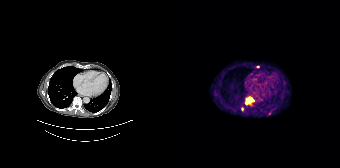
Paired axial CT (left) and PSMA PET (right), 68Ga tracer. Acquired on Siemens Biograph 64-4R TruePoint. Slice 133 of 195. PET matrix 168×168, 4.1 mm in-plane voxel size.
Coordinates are pixels of the whole 340×168 image, on the PET (right) panel. PSMA-avid tumor lesion bounding boxes:
| # | x0 | y0 | x1 | y1 |
|---|---|---|---|---|
| 1 | 246 | 97 | 253 | 103 |
Small PSMA-avid foci (2 to 4 PET voxels across) near (center x, center y): (242, 108); (258, 66); (269, 113).